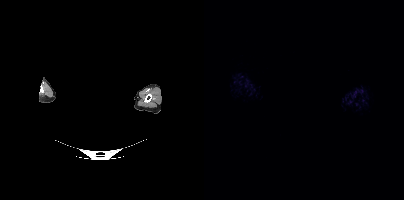
{"modality":"PSMA PET/CT","view":"axial","tracer":"[18F]PSMA-1007","image_size":[404,200],"boxes_on":"pet_panel","coord_format":"x0,y0,x1,y1","psma_avid_lesions":false,"de-identification":"facial region redacted"}